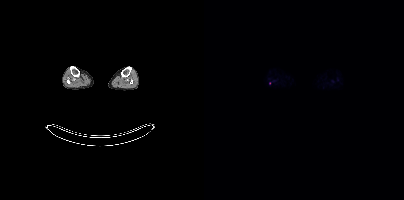
Paired axial CT (left) and PSMA PET (right), 18F-PSMA tracer. Acquired on Siemens Biograph mCT Flow 20. Slice 237 of 963. PET matrix 200×200, 4.1 mm in-plane voxel size. Only PSMA-avid lesion pieces thinner than 2 PET voxels on this slice (not listed).